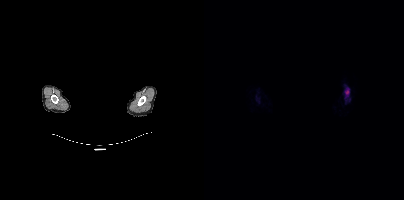
Head region blanked for anonymization (face removed).
Coordinates are pixels of the whole 404×200 image, on the PET (right) panel. PSMA-avid tumor lesion bounding box (x1, y1, x2, y2): x1=345 y1=88 x2=349 y2=97.